Technique: Two-panel axial: CT | PSMA PET, [18F]PSMA-1007 tracer. slice 101 of 407.
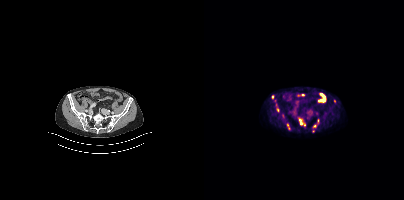
Findings: Coordinates are pixels of the whole 404×200 image, on the PET (right) panel. (showing 7 of 9 foci) PSMA-avid tumor lesion bounding box (x0, y0)-(x1, y1): (299, 119)-(305, 125). Small PSMA-avid foci (2 to 4 PET voxels across) near (center x, center y): (289, 127) / (272, 96) / (325, 100) / (277, 110) / (334, 101) / (314, 125).